Two-panel axial: CT | PSMA PET, [68Ga]Ga-PSMA-11 tracer. PET matrix 200×200, 4.1 mm in-plane voxel size.
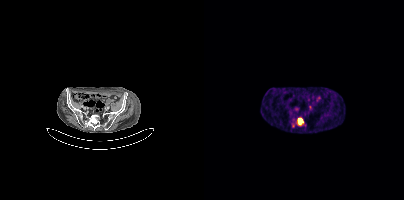
Coordinates are pixels of the whole 404×200 image, on the PET (right) panel. PSMA-avid tumor lesion bounding boxes:
| # | x0 | y0 | x1 | y1 |
|---|---|---|---|---|
| 1 | 298 | 118 | 303 | 125 |
Small PSMA-avid focus (2 to 4 PET voxels across) near (center x, center y): (310, 107).